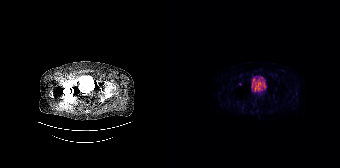
modality: PSMA PET/CT | tracer: 18F-PSMA | view: axial
Coordinates are pixels of the whole 340×168 image, on the PET (right) panel. Small PSMA-avid focus (2 to 4 PET voxels across) near (center x, center y): (240, 84).